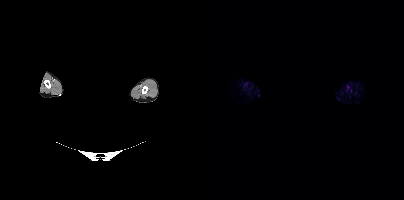
This slice has no annotated PSMA-avid lesion. Face de-identified by blanking a block of the head. Two-panel axial: CT | PSMA PET, 18F tracer. Acquired on Siemens Biograph mCT Flow 20.